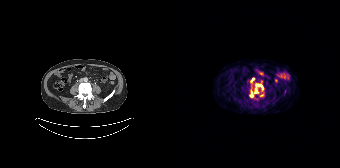
Findings: Coordinates are pixels of the whole 340×168 image, on the PET (right) panel. (showing 3 of 4 foci) PSMA-avid tumor lesion bounding box (x1, y1, x2, y2): x1=249 y1=83 x2=263 y2=97. Small PSMA-avid foci (2 to 4 PET voxels across) near (center x, center y): (261, 95) | (252, 78).
Technique: Left: CT. Right: PSMA PET, same axial level, 68Ga-PSMA tracer. slice position z = -779 mm. PET matrix 168×168, 4.1 mm in-plane voxel size.